- Left: CT. Right: PSMA PET, same axial level, 18F-PSMA tracer
- PET matrix 200×200, 4.1 mm in-plane voxel size
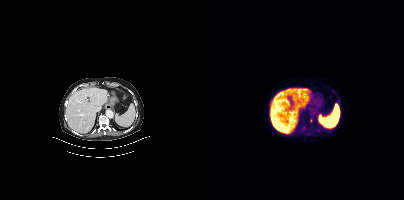
Findings: Only PSMA-avid lesion pieces thinner than 2 PET voxels on this slice (not listed).